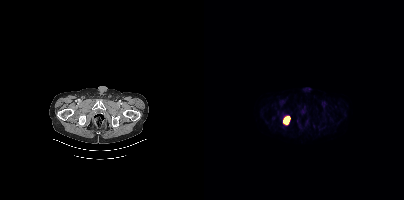
Coordinates are pixels of the whole 404×200 image, on the PET (right) panel. PSMA-avid tumor lesion bounding box (x0,y0,x1,y1): [284,116,289,124].